modality: PSMA PET/CT | tracer: 18F-PSMA | view: axial
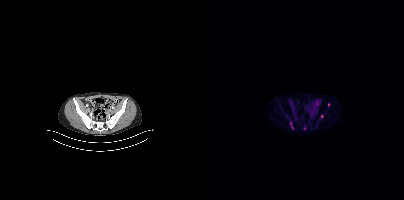
Coordinates are pixels of the whole 404×200 image, on the PET (right) panel. Small PSMA-avid foci (2 to 4 PET voxels across) near (center x, center y): (321, 116) | (328, 104).